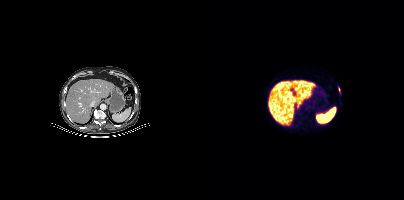
Left: CT. Right: PSMA PET, same axial level, 18F tracer. Acquired on Siemens Biograph mCT Flow 20. Slice 686 of 963. Only PSMA-avid lesion pieces thinner than 2 PET voxels on this slice (not listed).